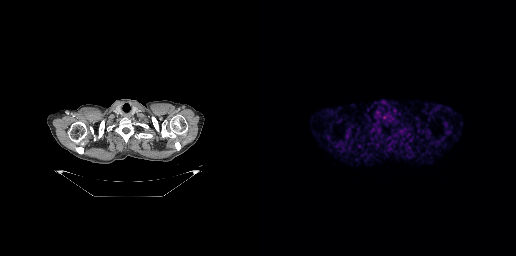
modality: PSMA PET/CT | tracer: 68Ga | view: axial | PET matrix: 256×256
No tumor lesions annotated on this slice.